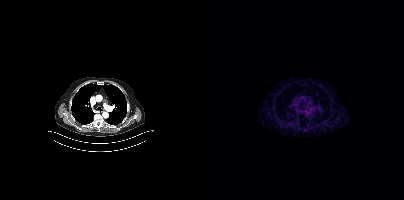
Findings: Only PSMA-avid lesion pieces thinner than 2 PET voxels on this slice (not listed).
- Two-panel axial: CT | PSMA PET, 68Ga-PSMA tracer
- acquired on Siemens Biograph mCT Flow 20
- slice 274 of 385
- PET matrix 200×200, 4.1 mm in-plane voxel size